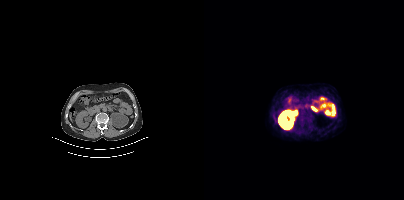
- Two-panel axial: CT | PSMA PET, [68Ga]Ga-PSMA-11 tracer
Findings: No PSMA-avid tumor lesions on this slice.